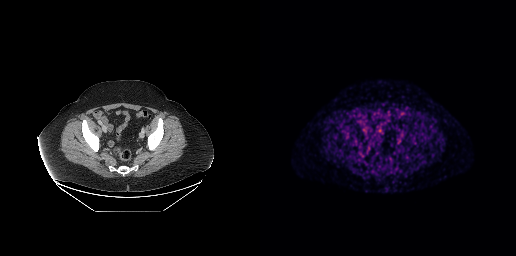
Negative for PSMA-avid disease on this slice.
modality: PSMA PET/CT | tracer: 18F-PSMA | view: axial